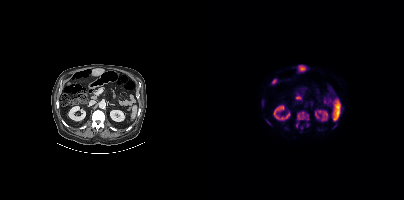
Findings: Coordinates are pixels of the whole 404×200 image, on the PET (right) panel. PSMA-avid tumor lesion bounding boxes (x0,y0,x1,y1): [295,111,309,127], [296,96,301,99]. Small PSMA-avid foci (2 to 4 PET voxels across) near (center x, center y): (307, 124), (301, 127), (267, 121).
- Two-panel axial: CT | PSMA PET, 18F-PSMA tracer
- acquired on Siemens Biograph mCT Flow 20
- PET matrix 200×200, 4.1 mm in-plane voxel size